Technique: Paired axial CT (left) and PSMA PET (right), 68Ga tracer. slice 122 of 299.
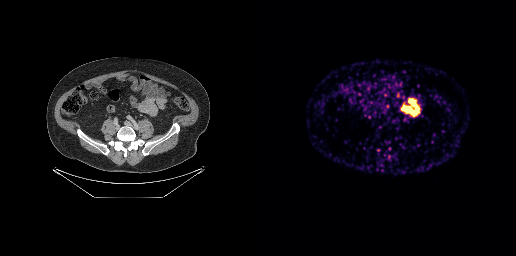
Findings: Negative for PSMA-avid disease on this slice.